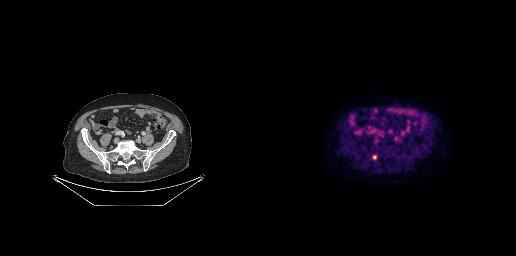
Coordinates are pixels of the whole 516×256 image, on the PET (right) panel. Small PSMA-avid foci (2 to 4 PET voxels across) near (center x, center y): (395, 138); (374, 156). Left: CT. Right: PSMA PET, same axial level, 18F-PSMA tracer. Acquired on GE Discovery 690. PET matrix 256×256, 2.7 mm in-plane voxel size.